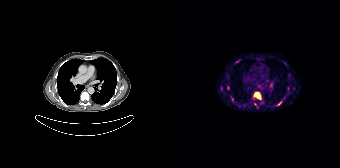
Paired axial CT (left) and PSMA PET (right), [68Ga]Ga-PSMA-11 tracer. PET matrix 168×168, 4.1 mm in-plane voxel size. Coordinates are pixels of the whole 340×168 image, on the PET (right) panel. (showing 5 of 6 foci) PSMA-avid tumor lesion bounding boxes (x0, y0)-(x1, y1): (253, 92)-(261, 99) | (277, 101)-(281, 105). Small PSMA-avid foci (2 to 4 PET voxels across) near (center x, center y): (228, 87) | (221, 88) | (236, 61).